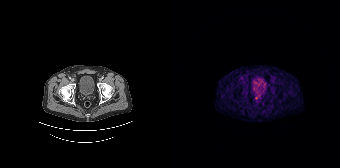
Coordinates are pixels of the whole 340×168 image, on the PET (right) panel. Small PSMA-avid focus (2 to 4 PET voxels across) near (center x, center y): (256, 97).
modality: PSMA PET/CT | tracer: 68Ga-PSMA | view: axial | PET matrix: 168×168